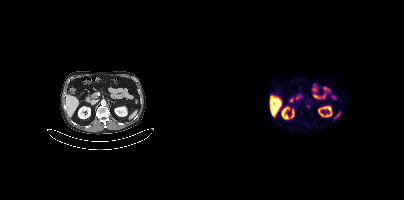
Left: CT. Right: PSMA PET, same axial level, 18F tracer. Acquired on Siemens Biograph mCT Flow 20. PET matrix 200×200, 4.1 mm in-plane voxel size. Coordinates are pixels of the whole 404×200 image, on the PET (right) panel. Small PSMA-avid focus (2 to 4 PET voxels across) near (center x, center y): (308, 106).